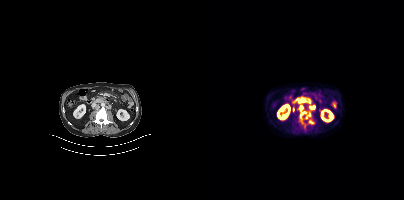
Coordinates are pixels of the whole 404×200 image, on the PET (right) panel. PSMA-avid tumor lesion bounding boxes (x0,y0,x1,y1): [300,111,306,119]; [299,99,305,102]; [305,112,310,118]; [310,105,314,109]; [309,120,313,123]. Small PSMA-avid focus (2 to 4 PET voxels across) near (center x, center y): (301, 107).